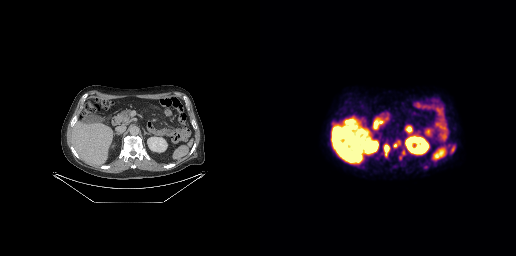
Coordinates are pixels of the whole 516×256 image, on the PET (right) panel. PSMA-avid tumor lesion bounding boxes (x0, y0)-(x1, y1): (383, 143)-(390, 157); (399, 150)-(406, 160); (393, 143)-(398, 148).